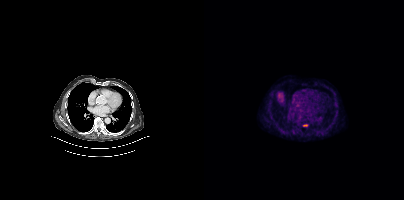
Technique: Two-panel axial: CT | PSMA PET, 18F-PSMA tracer. slice 257 of 427.
Findings: Only PSMA-avid lesion pieces thinner than 2 PET voxels on this slice (not listed).